- Two-panel axial: CT | PSMA PET, 68Ga-PSMA tracer
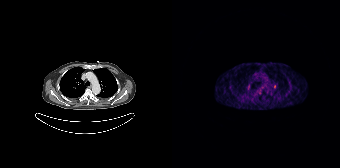
Findings: This slice has no annotated PSMA-avid lesion.